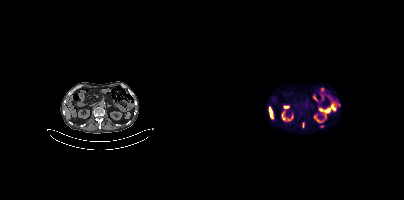
modality: PSMA PET/CT | tracer: 18F-PSMA | view: axial
Coordinates are pixels of the whole 404×200 image, on the PET (right) panel. PSMA-avid tumor lesion bounding box (x0, y0)-(x1, y1): (302, 122)-(304, 127). Small PSMA-avid foci (2 to 4 PET voxels across) near (center x, center y): (338, 103); (321, 126).